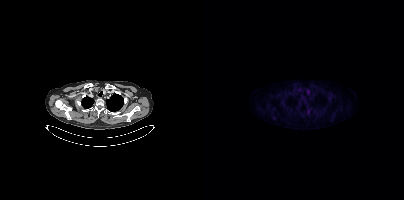
No tumor lesions annotated on this slice. Two-panel axial: CT | PSMA PET, 18F tracer.